Left: CT. Right: PSMA PET, same axial level, 18F tracer. Slice 226 of 963.
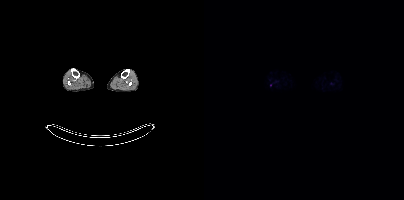
No tumor lesions annotated on this slice.